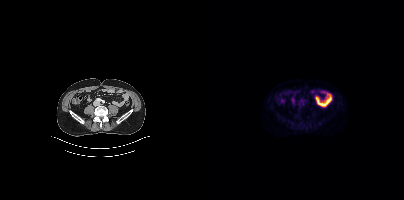
Left: CT. Right: PSMA PET, same axial level, 68Ga-PSMA tracer. Negative for PSMA-avid disease on this slice.